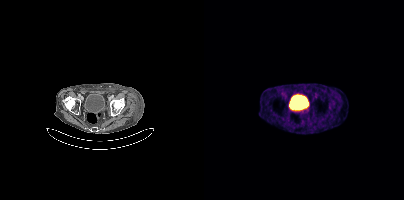
Coordinates are pixels of the whole 404×200 image, on the PET (right) panel. PSMA-avid tumor lesion bounding boxes:
| # | x0 | y0 | x1 | y1 |
|---|---|---|---|---|
| 1 | 301 | 109 | 305 | 111 |
Left: CT. Right: PSMA PET, same axial level, 68Ga tracer. Acquired on Siemens Biograph mCT Flow 20. PET matrix 200×200, 4.1 mm in-plane voxel size.